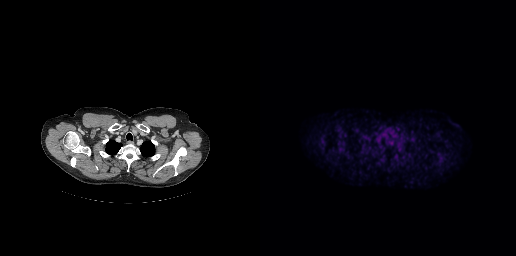
Negative for PSMA-avid disease on this slice.